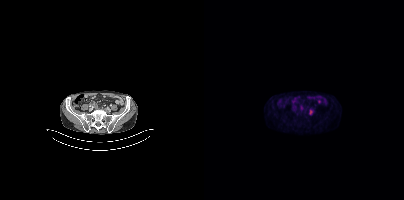
Findings: Coordinates are pixels of the whole 404×200 image, on the PET (right) panel. PSMA-avid tumor lesion bounding box (x1, y1, x2, y2): x1=309 y1=110 x2=312 y2=114.
Technique: Two-panel axial: CT | PSMA PET, [18F]PSMA-1007 tracer. acquired on Siemens Biograph mCT Flow 20.